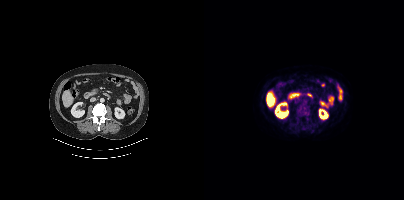
Findings: Coordinates are pixels of the whole 404×200 image, on the PET (right) panel. PSMA-avid tumor lesion bounding boxes (x0, y0)-(x1, y1): (296, 102)-(309, 117); (305, 115)-(309, 119); (296, 119)-(299, 123).
- Paired axial CT (left) and PSMA PET (right), [18F]PSMA-1007 tracer
- acquired on Siemens Biograph mCT Flow 20